modality: PSMA PET/CT | tracer: [18F]PSMA-1007 | view: axial | PET matrix: 200×200
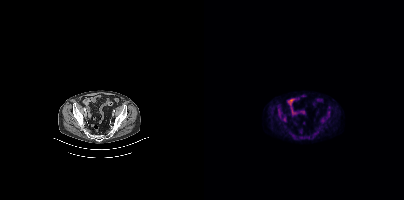
Coordinates are pixels of the whole 404×200 image, on the PET (right) panel. PSMA-avid tumor lesion bounding boxes (x0, y0)-(x1, y1): (320, 117)-(327, 123) / (327, 111)-(330, 116) / (278, 108)-(280, 113). Small PSMA-avid focus (2 to 4 PET voxels across) near (center x, center y): (284, 120).